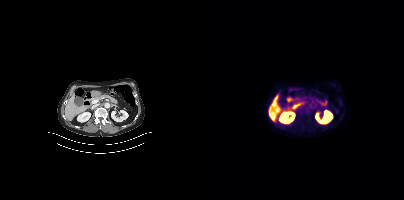
{"image_size":[404,200],"boxes_on":"pet_panel","coord_format":"x0,y0,x1,y1","psma_avid_lesions":false,"modality":"PSMA PET/CT","view":"axial","tracer":"18F"}